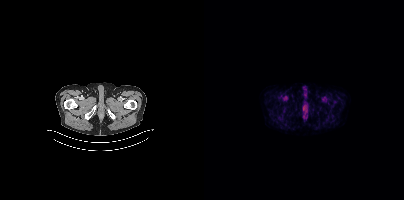
Technique: Left: CT. Right: PSMA PET, same axial level, 18F-PSMA tracer. acquired on Siemens Biograph mCT Flow 20.
Findings: Negative for PSMA-avid disease on this slice.